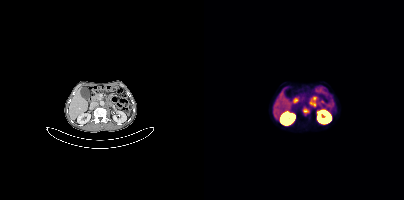
Paired axial CT (left) and PSMA PET (right), 68Ga tracer. Slice position z = -1428 mm. PET matrix 200×200, 4.1 mm in-plane voxel size.
Coordinates are pixels of the whole 404×200 image, on the PET (right) panel. PSMA-avid tumor lesion bounding boxes:
| # | x0 | y0 | x1 | y1 |
|---|---|---|---|---|
| 1 | 310 | 97 | 316 | 106 |
| 2 | 303 | 108 | 309 | 113 |